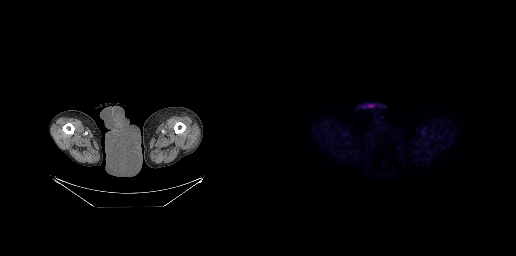
Negative for PSMA-avid disease on this slice.